Two-panel axial: CT | PSMA PET, 18F tracer.
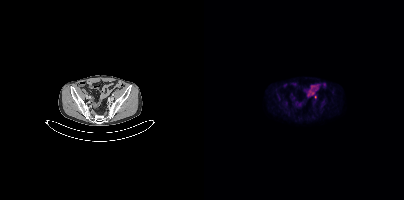
Coordinates are pixels of the whole 404×200 image, on the PET (right) panel. Small PSMA-avid focus (2 to 4 PET voxels across) near (center x, center y): (315, 97).